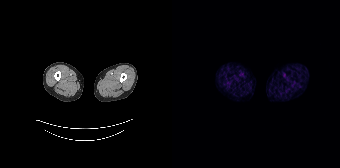
{"image_size":[340,168],"boxes_on":"pet_panel","coord_format":"x0,y0,x1,y1","psma_avid_lesions":false,"modality":"PSMA PET/CT","view":"axial","tracer":"[68Ga]Ga-PSMA-11"}